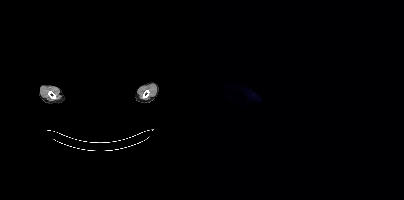
- Paired axial CT (left) and PSMA PET (right), [18F]PSMA-1007 tracer
- slice position z = -827 mm
- face de-identified by blanking a block of the head
Findings: No tumor lesions annotated on this slice.